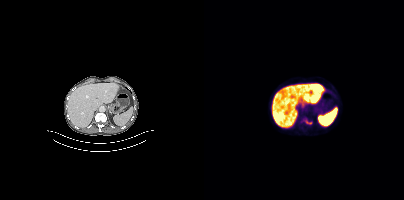
Coordinates are pixels of the whole 404×200 image, on the PET (right) panel. PSMA-avid tumor lesion bounding box (x0, y0)-(x1, y1): (305, 120)-(311, 124). Paired axial CT (left) and PSMA PET (right), 18F-PSMA tracer. Slice 204 of 405.